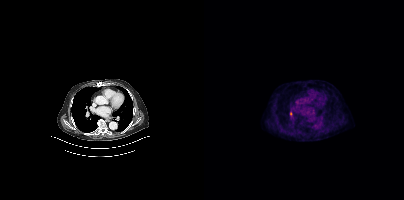
Coordinates are pixels of the whole 404×200 image, on the PET (right) panel. Small PSMA-avid focus (2 to 4 PET voxels across) near (center x, center y): (290, 113).